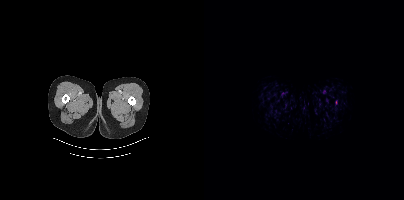
Only PSMA-avid lesion pieces thinner than 2 PET voxels on this slice (not listed).